- Left: CT. Right: PSMA PET, same axial level, [18F]PSMA-1007 tracer
- slice 321 of 377
- PET matrix 200×200, 4.1 mm in-plane voxel size
- the head region is masked for de-identification
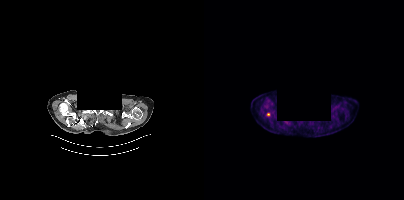
Findings: Coordinates are pixels of the whole 404×200 image, on the PET (right) panel. Small PSMA-avid focus (2 to 4 PET voxels across) near (center x, center y): (268, 114).